- Paired axial CT (left) and PSMA PET (right), [18F]PSMA-1007 tracer
- PET matrix 200×200, 4.1 mm in-plane voxel size
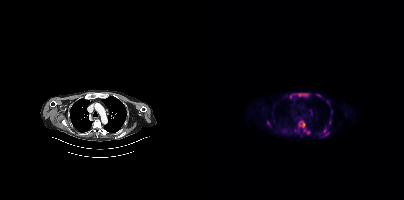
Findings: Coordinates are pixels of the whole 404×200 image, on the PET (right) panel. (showing 10 of 11 foci) PSMA-avid tumor lesion bounding boxes (x1, y1, x2, y2): x1=298 y1=120 x2=310 y2=133 / x1=297 y1=93 x2=309 y2=97 / x1=323 y1=128 x2=329 y2=136 / x1=289 y1=93 x2=293 y2=99 / x1=309 y1=109 x2=312 y2=115 / x1=316 y1=94 x2=321 y2=96. Small PSMA-avid foci (2 to 4 PET voxels across) near (center x, center y): (331, 111) / (268, 123) / (329, 122) / (328, 102).